modality: PSMA PET/CT | tracer: [18F]PSMA-1007 | view: axial | PET matrix: 200×200
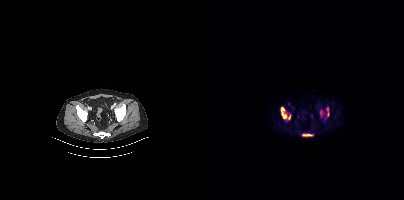
Coordinates are pixels of the whole 404×200 image, on the PET (right) panel. PSMA-avid tumor lesion bounding boxes (x0, y0)-(x1, y1): (281, 107)-(286, 118) / (302, 134)-(312, 136) / (327, 107)-(329, 116) / (320, 110)-(321, 115) / (288, 115)-(290, 119).